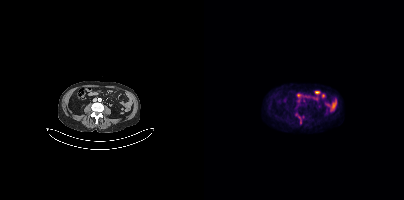
Findings: Only PSMA-avid lesion pieces thinner than 2 PET voxels on this slice (not listed).
Technique: Two-panel axial: CT | PSMA PET, [18F]PSMA-1007 tracer. slice position z = -762 mm.